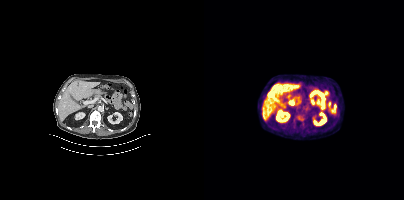
Findings: This slice has no annotated PSMA-avid lesion.
Technique: Paired axial CT (left) and PSMA PET (right), 18F-PSMA tracer. slice 195 of 377. PET matrix 200×200, 4.1 mm in-plane voxel size.